Technique: Two-panel axial: CT | PSMA PET, 18F tracer. acquired on Siemens Biograph mCT Flow 20. slice 209 of 377.
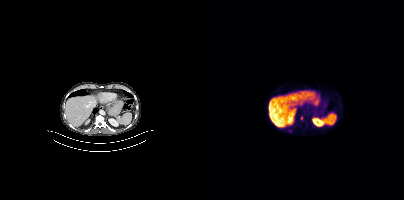
Findings: Coordinates are pixels of the whole 404×200 image, on the PET (right) panel. Small PSMA-avid focus (2 to 4 PET voxels across) near (center x, center y): (301, 117).